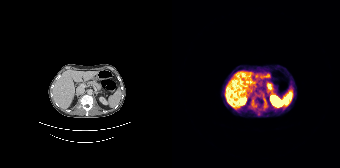
Findings: Negative for PSMA-avid disease on this slice.
- Paired axial CT (left) and PSMA PET (right), 68Ga tracer
- slice position z = -548 mm
- PET matrix 168×168, 4.1 mm in-plane voxel size